Technique: Two-panel axial: CT | PSMA PET, 18F tracer. slice 69 of 263. PET matrix 256×256, 2.7 mm in-plane voxel size.
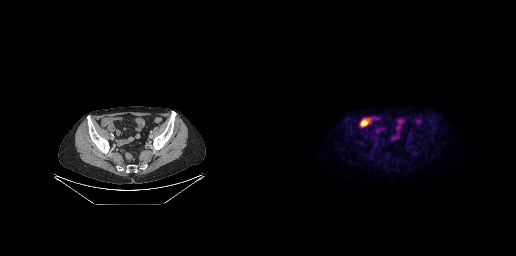
Findings: Negative for PSMA-avid disease on this slice.